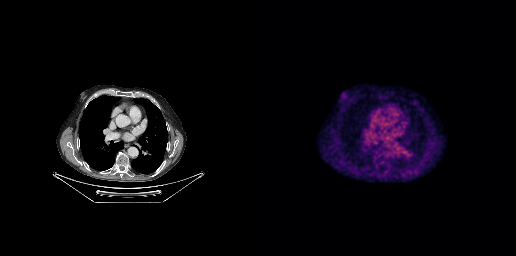
This slice has no annotated PSMA-avid lesion. Two-panel axial: CT | PSMA PET, 18F-PSMA tracer. Slice position z = -438 mm.